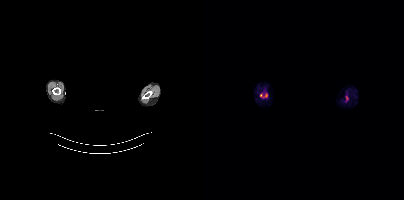
{"modality":"PSMA PET/CT","view":"axial","tracer":"[18F]PSMA-1007","image_size":[404,200],"boxes_on":"pet_panel","coord_format":"x0,y0,x1,y1","psma_avid_lesions":false,"redaction":"face masked with black rectangle"}